Two-panel axial: CT | PSMA PET, 18F-PSMA tracer. Slice position z = -629 mm. PET matrix 200×200, 4.1 mm in-plane voxel size.
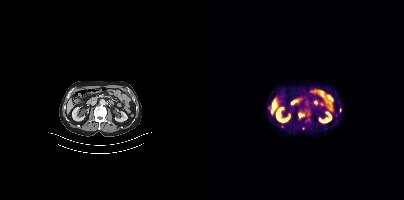
Coordinates are pixels of the whole 404×200 image, on the PET (right) panel. PSMA-avid tumor lesion bounding box (x0, y0)-(x1, y1): (299, 113)-(303, 117). Small PSMA-avid foci (2 to 4 PET voxels across) near (center x, center y): (340, 110); (303, 128).